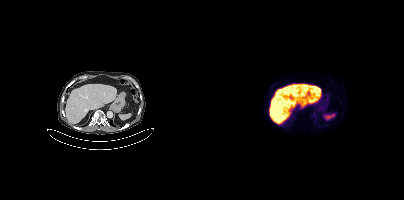
No PSMA-avid tumor lesions on this slice.